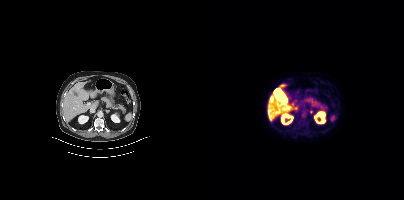
Only PSMA-avid lesion pieces thinner than 2 PET voxels on this slice (not listed).